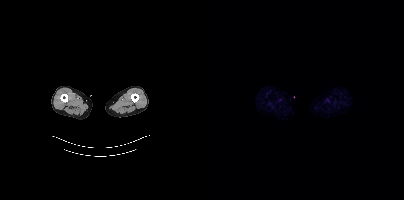
This slice has no annotated PSMA-avid lesion. Paired axial CT (left) and PSMA PET (right), [18F]PSMA-1007 tracer. Slice 13 of 466. PET matrix 200×200, 4.1 mm in-plane voxel size.